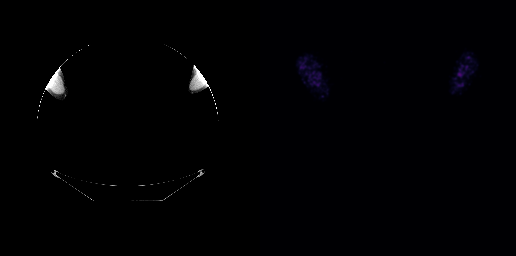
Face de-identified by blanking a block of the head.
No tumor lesions annotated on this slice.